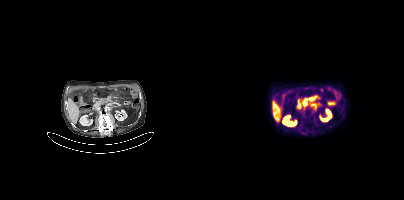
Technique: Two-panel axial: CT | PSMA PET, [18F]PSMA-1007 tracer. slice 193 of 425. PET matrix 200×200, 4.1 mm in-plane voxel size.
Findings: Coordinates are pixels of the whole 404×200 image, on the PET (right) panel. PSMA-avid tumor lesion bounding box (x0,y0,x1,y1): [303,95,318,105]. Small PSMA-avid focus (2 to 4 PET voxels across) near (center x, center y): (298, 99).